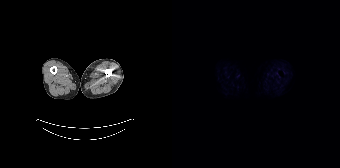
This slice has no annotated PSMA-avid lesion.